- Two-panel axial: CT | PSMA PET, [18F]PSMA-1007 tracer
- slice 307 of 411
- PET matrix 200×200, 4.1 mm in-plane voxel size
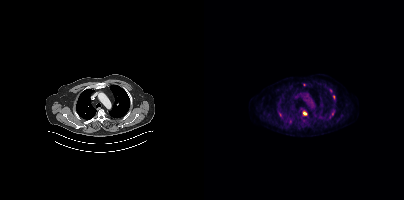
Findings: Coordinates are pixels of the whole 404×200 image, on the PET (right) panel. PSMA-avid tumor lesion bounding boxes (x1, y1, x2, y2): x1=330 y1=110 x2=334 y2=116 / x1=303 y1=111 x2=306 y2=115 / x1=279 y1=112 x2=282 y2=117. Small PSMA-avid foci (2 to 4 PET voxels across) near (center x, center y): (290, 121) / (330, 90) / (304, 84) / (333, 97).